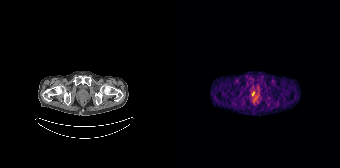
modality: PSMA PET/CT | tracer: 68Ga | view: axial | PET matrix: 168×168
Coordinates are pixels of the whole 340×168 image, on the PET (right) panel. Small PSMA-avid focus (2 to 4 PET voxels across) near (center x, center y): (252, 93).